Two-panel axial: CT | PSMA PET, 18F-PSMA tracer. PET matrix 256×256, 2.7 mm in-plane voxel size.
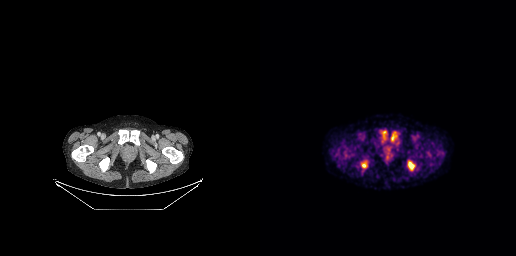
Coordinates are pixels of the whole 516×256 image, on the PET (right) panel. (showing 4 of 6 foci) PSMA-avid tumor lesion bounding boxes (x0, y0)-(x1, y1): (361, 161)-(367, 168) | (386, 148)-(390, 152) | (390, 135)-(393, 141). Small PSMA-avid focus (2 to 4 PET voxels across) near (center x, center y): (411, 164).